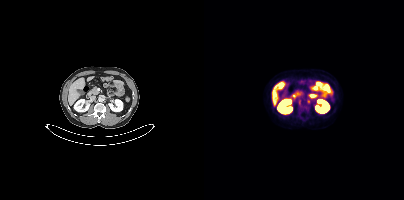
This slice has no annotated PSMA-avid lesion.